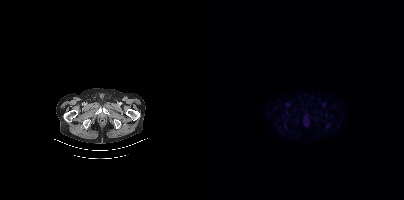
Negative for PSMA-avid disease on this slice. Two-panel axial: CT | PSMA PET, 18F-PSMA tracer. PET matrix 200×200, 4.1 mm in-plane voxel size.